modality: PSMA PET/CT | tracer: 68Ga | view: axial
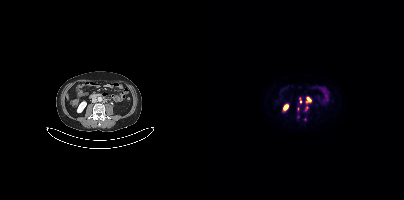
Coordinates are pixels of the whole 404×200 image, on the PET (right) panel. (showing 4 of 5 foci) PSMA-avid tumor lesion bounding boxes (x0,y0,x1,y1): [307,97,310,101] [299,99,301,103] [297,107,299,113]. Small PSMA-avid focus (2 to 4 PET voxels across) near (center x, center y): (306, 108).